Technique: Two-panel axial: CT | PSMA PET, [18F]PSMA-1007 tracer. slice position z = -827 mm.
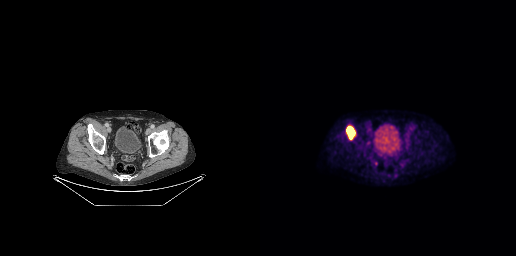
Findings: Coordinates are pixels of the whole 516×256 image, on the PET (right) panel. PSMA-avid tumor lesion bounding box (x0,y0,x1,y1): [347,127,353,138].